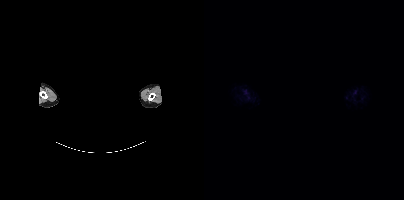
{"modality":"PSMA PET/CT","view":"axial","tracer":"[18F]PSMA-1007","image_size":[404,200],"boxes_on":"pet_panel","coord_format":"x0,y0,x1,y1","psma_avid_lesions":false,"deidentification":"facial region redacted"}